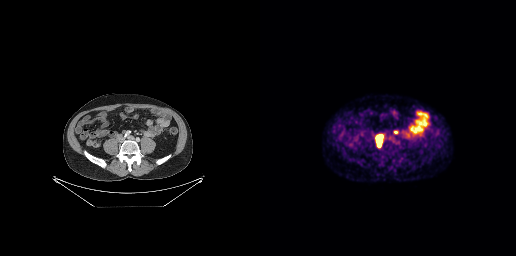
{"modality":"PSMA PET/CT","view":"axial","tracer":"68Ga","image_size":[516,256],"boxes_on":"pet_panel","coord_format":"x0,y0,x1,y1","lesion_bboxes":[[375,134,383,147],[394,130,398,134]]}